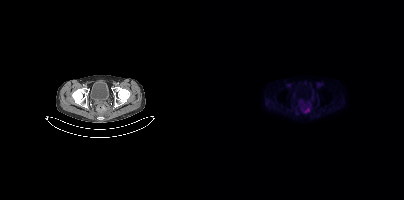
- Paired axial CT (left) and PSMA PET (right), 18F-PSMA tracer
- acquired on Siemens Biograph mCT Flow 20
- PET matrix 200×200, 4.1 mm in-plane voxel size
Findings: Coordinates are pixels of the whole 404×200 image, on the PET (right) panel. PSMA-avid tumor lesion bounding box (x0, y0)-(x1, y1): (304, 108)-(309, 112).